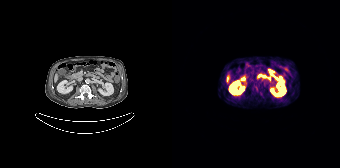
Negative for PSMA-avid disease on this slice. Left: CT. Right: PSMA PET, same axial level, [68Ga]Ga-PSMA-11 tracer. Acquired on Siemens Biograph 64-4R TruePoint.